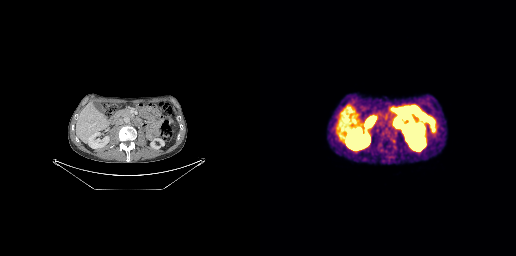
No tumor lesions annotated on this slice.